Left: CT. Right: PSMA PET, same axial level, 18F tracer. Acquired on Siemens Biograph mCT Flow 20.
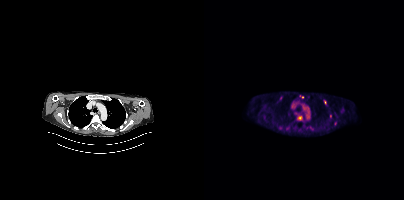
Coordinates are pixels of the whole 404×200 image, on the PET (right) panel. (showing 6 of 10 foci) PSMA-avid tumor lesion bounding boxes (x0, y0)-(x1, y1): (297, 116)-(302, 120); (324, 100)-(326, 104). Small PSMA-avid foci (2 to 4 PET voxels across) near (center x, center y): (281, 97); (330, 116); (287, 128); (280, 127).